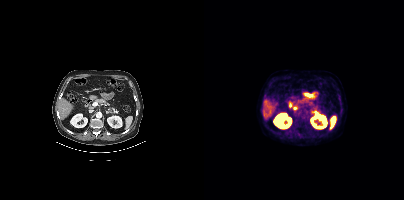
{"modality":"PSMA PET/CT","view":"axial","tracer":"[18F]PSMA-1007","image_size":[404,200],"boxes_on":"pet_panel","coord_format":"x0,y0,x1,y1","psma_avid_lesions":false}